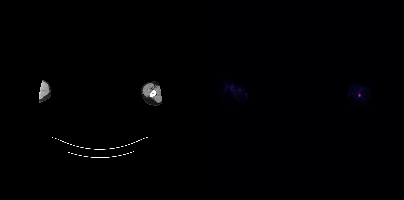
Findings: Coordinates are pixels of the whole 404×200 image, on the PET (right) panel. Small PSMA-avid focus (2 to 4 PET voxels across) near (center x, center y): (358, 95).
- de-identified by setting a box covering the face to black before release
- Left: CT. Right: PSMA PET, same axial level, 18F tracer
- acquired on Siemens Biograph mCT Flow 20
- slice position z = -816 mm
- PET matrix 200×200, 4.1 mm in-plane voxel size